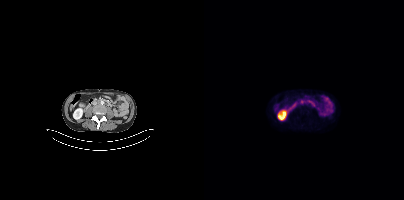
Two-panel axial: CT | PSMA PET, [18F]PSMA-1007 tracer. Acquired on Siemens Biograph mCT Flow 20.
Coordinates are pixels of the whole 404×200 image, on the PET (right) panel. PSMA-avid tumor lesion bounding boxes:
| # | x0 | y0 | x1 | y1 |
|---|---|---|---|---|
| 1 | 300 | 100 | 305 | 103 |